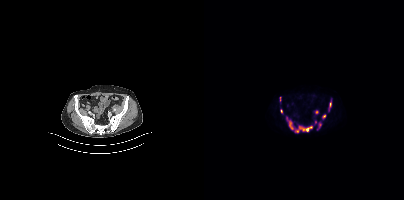
Coordinates are pixels of the whole 404×200 image, on the PET (right) panel. (showing 8 of 11 foci) PSMA-avid tumor lesion bounding boxes (x0,y0,x1,y1): [299,126,312,131] [289,121,293,129] [319,123,321,127] [330,102,331,106]. Small PSMA-avid foci (2 to 4 PET voxels across) near (center x, center y): (296, 131) (281, 111) (315, 121) (324, 115).